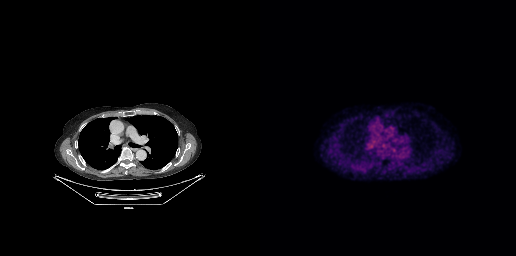
Findings: No PSMA-avid tumor lesions on this slice.
Technique: Left: CT. Right: PSMA PET, same axial level, 18F-PSMA tracer.